modality: PSMA PET/CT | tracer: 68Ga | view: axial | PET matrix: 168×168
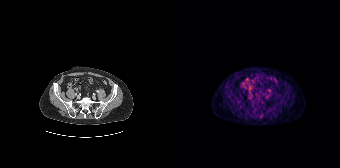
This slice has no annotated PSMA-avid lesion.